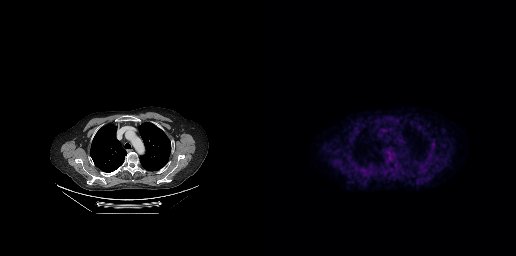
No tumor lesions annotated on this slice.